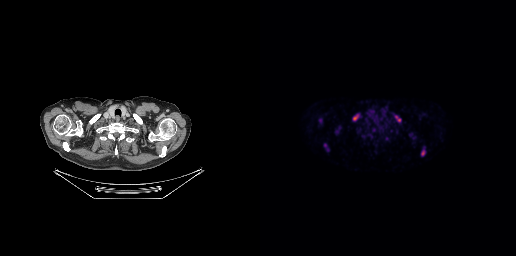
Coordinates are pixels of the whole 516×256 image, on the PET (right) panel. (showing 5 of 6 foci) PSMA-avid tumor lesion bounding boxes (x0, y0)-(x1, y1): (394, 115)-(401, 122); (421, 147)-(425, 156); (353, 114)-(358, 120). Small PSMA-avid foci (2 to 4 PET voxels across) near (center x, center y): (320, 120); (336, 131).